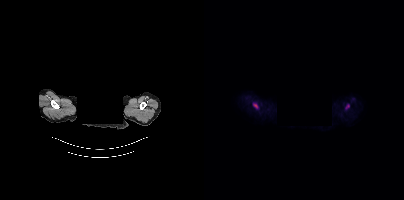
modality: PSMA PET/CT | tracer: [18F]PSMA-1007 | view: axial | PET matrix: 200×200 | deidentification: facial region redacted
Coordinates are pixels of the whole 404×200 image, on the PET (right) panel. PSMA-avid tumor lesion bounding box (x0,y0,x1,y1): [253,103,258,108]. Small PSMA-avid focus (2 to 4 PET voxels across) near (center x, center y): (347, 106).